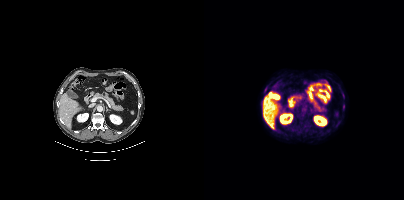
Coordinates are pixels of the whole 404×200 image, on the PET (right) panel. PSMA-avid tumor lesion bounding box (x1, y1, x2, y2): x1=264 y1=87 x2=266 y2=91.